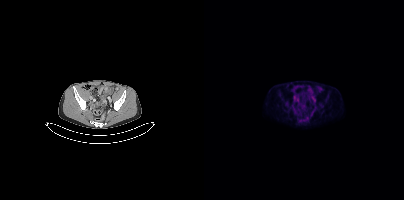
- Two-panel axial: CT | PSMA PET, 18F-PSMA tracer
- slice 106 of 429
Findings: Coordinates are pixels of the whole 404×200 image, on the PET (right) panel. Small PSMA-avid focus (2 to 4 PET voxels across) near (center x, center y): (287, 112).